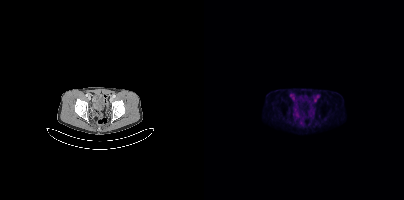
Two-panel axial: CT | PSMA PET, [18F]PSMA-1007 tracer. Slice position z = -1446 mm. PET matrix 200×200, 4.1 mm in-plane voxel size. This slice has no annotated PSMA-avid lesion.